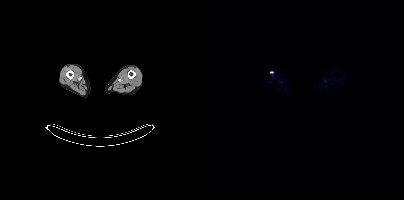
Coordinates are pixels of the whole 404×200 image, on the PET (right) panel. Small PSMA-avid focus (2 to 4 PET voxels across) near (center x, center y): (271, 72).
modality: PSMA PET/CT | tracer: 18F | view: axial